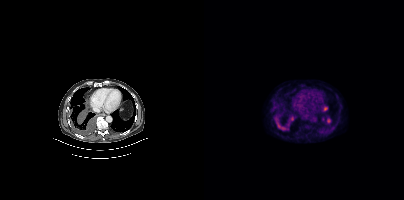
Coordinates are pixels of the whole 404×200 image, on the PET (right) panel. PSMA-avid tumor lesion bounding boxes (x0, y0)-(x1, y1): (276, 120)-(287, 130) / (288, 115)-(295, 122). Small PSMA-avid focus (2 to 4 PET voxels across) near (center x, center y): (275, 118). Paired axial CT (left) and PSMA PET (right), 18F tracer. Slice 254 of 429. PET matrix 200×200, 4.1 mm in-plane voxel size.